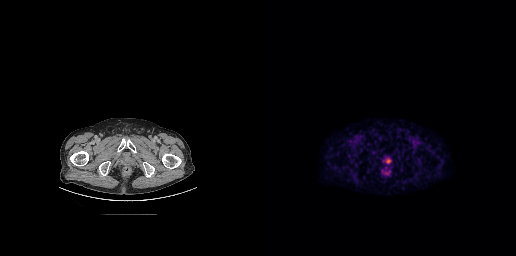
{"modality":"PSMA PET/CT","view":"axial","tracer":"18F","image_size":[516,256],"boxes_on":"pet_panel","coord_format":"x0,y0,x1,y1","lesion_bboxes":[[386,158,390,163]]}